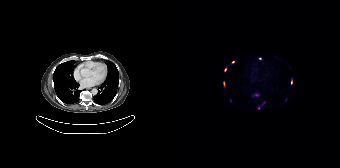
{"image_size":[340,168],"boxes_on":"pet_panel","coord_format":"x0,y0,x1,y1","partial":true,"lesion_bboxes":[[223,81,225,86],[224,67,226,71],[291,79,292,84]],"small_foci_centers":[[232,61],[256,95],[260,58],[258,108]],"modality":"PSMA PET/CT","view":"axial","tracer":"[18F]PSMA-1007"}